Two-panel axial: CT | PSMA PET, [18F]PSMA-1007 tracer.
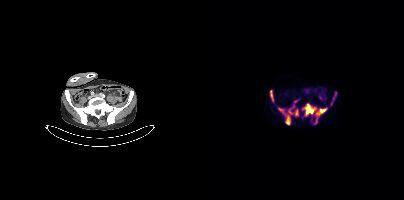
Coordinates are pixels of the whole 404×200 image, on the PET (right) panel. PSMA-avid tumor lesion bounding boxes (partial; 1 more focus not listed):
| # | x0 | y0 | x1 | y1 |
|---|---|---|---|---|
| 1 | 302 | 103 | 327 | 124 |
| 2 | 278 | 107 | 292 | 114 |
| 3 | 285 | 115 | 290 | 124 |
| 4 | 270 | 90 | 274 | 102 |
| 5 | 330 | 92 | 336 | 105 |
| 6 | 295 | 109 | 298 | 115 |
Small PSMA-avid focus (2 to 4 PET voxels across) near (center x, center y): (295, 101).